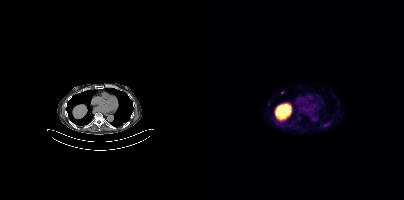
Two-panel axial: CT | PSMA PET, 18F-PSMA tracer. Slice 245 of 385. PET matrix 200×200, 4.1 mm in-plane voxel size. Only PSMA-avid lesion pieces thinner than 2 PET voxels on this slice (not listed).